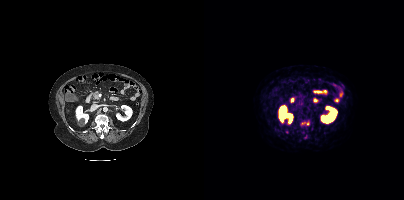
Coordinates are pixels of the whole 404×200 image, on the PET (right) panel. PSMA-avid tumor lesion bounding box (x0, y0)-(x1, y1): (302, 121)-(309, 125). Small PSMA-avid focus (2 to 4 PET voxels across) near (center x, center y): (286, 131). Two-panel axial: CT | PSMA PET, 68Ga tracer. Slice 200 of 444.